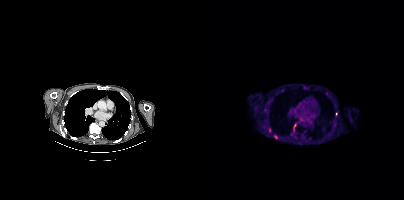
{"modality":"PSMA PET/CT","view":"axial","tracer":"18F","image_size":[404,200],"boxes_on":"pet_panel","coord_format":"x0,y0,x1,y1","partial":true,"lesion_bboxes":[[294,124,296,130]],"small_foci_centers":[[275,137],[304,87],[336,114],[282,90],[269,130]]}